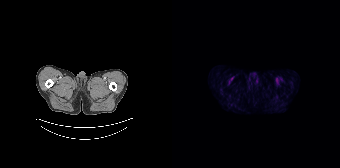
Negative for PSMA-avid disease on this slice.
modality: PSMA PET/CT | tracer: [18F]PSMA-1007 | view: axial | PET matrix: 168×168